Two-panel axial: CT | PSMA PET, 18F tracer. Slice 233 of 427. PET matrix 200×200, 4.1 mm in-plane voxel size.
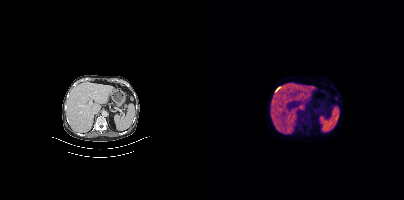
This slice has no annotated PSMA-avid lesion.